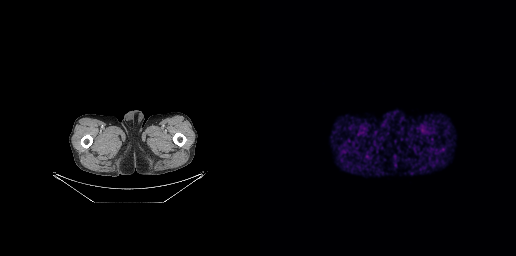
No tumor lesions annotated on this slice. Paired axial CT (left) and PSMA PET (right), 68Ga tracer. Acquired on GE Discovery 690.